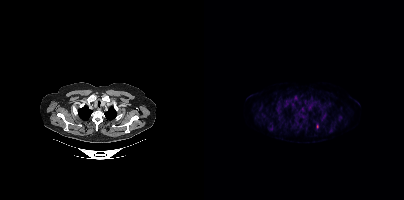
Left: CT. Right: PSMA PET, same axial level, 18F-PSMA tracer. PET matrix 200×200, 4.1 mm in-plane voxel size.
Coordinates are pixels of the whole 404×200 image, on the PET (right) panel. PSMA-avid tumor lesion bounding boxes (partial; 1 more focus not listed):
| # | x0 | y0 | x1 | y1 |
|---|---|---|---|---|
| 1 | 299 | 113 | 305 | 118 |
| 2 | 276 | 107 | 280 | 111 |
| 3 | 285 | 101 | 288 | 105 |
| 4 | 310 | 96 | 313 | 100 |
| 5 | 316 | 124 | 318 | 128 |
Small PSMA-avid foci (2 to 4 PET voxels across) near (center x, center y): (295, 97); (322, 117); (325, 114); (321, 107); (279, 119); (270, 130).